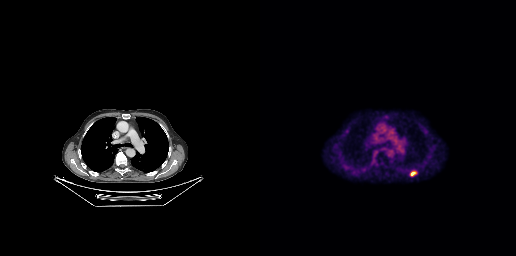
{"image_size":[516,256],"boxes_on":"pet_panel","coord_format":"x0,y0,x1,y1","lesion_bboxes":[[410,171,416,176]],"modality":"PSMA PET/CT","view":"axial","tracer":"18F-PSMA"}